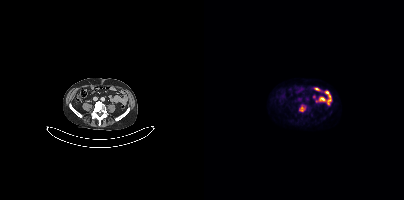
modality: PSMA PET/CT | tracer: 18F | view: axial
Coordinates are pixels of the whole 404×200 image, on the PET (right) panel. PSMA-avid tumor lesion bounding box (x0, y0)-(x1, y1): (299, 105)-(305, 111).